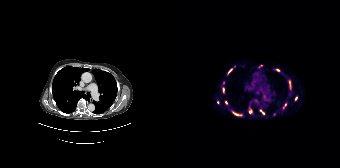
Coordinates are pixels of the whole 340×168 image, on the PET (right) panel. (showing 13 of 15 foci) PSMA-avid tumor lesion bounding boxes (x0,y0,x1,y1): [232,111,241,115] [228,69,232,73] [289,81,290,86] [260,110,264,114]. Small PSMA-avid foci (2 to 4 PET voxels across) near (center x, center y): (250, 111) (277, 70) (226, 102) (274, 114) (223, 89) (296, 98) (223, 82) (217, 102) (285, 104).